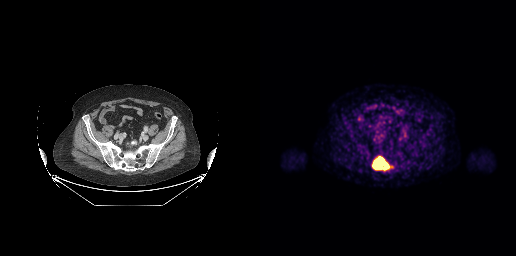
Technique: Two-panel axial: CT | PSMA PET, 18F tracer. slice position z = -743 mm. PET matrix 256×256, 2.7 mm in-plane voxel size.
Findings: Coordinates are pixels of the whole 516×256 image, on the PET (right) panel. PSMA-avid tumor lesion bounding box (x1, y1, x2, y2): x1=372 y1=156 x2=392 y2=170.